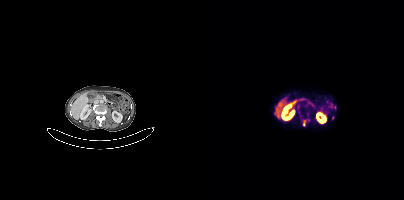
- Paired axial CT (left) and PSMA PET (right), 68Ga-PSMA tracer
- acquired on Siemens Biograph mCT Flow 20
- slice position z = -899 mm
Findings: Coordinates are pixels of the whole 404×200 image, on the PET (right) panel. (showing 1 of 3 foci) PSMA-avid tumor lesion bounding box (x1, y1, x2, y2): x1=303 y1=120 x2=306 y2=126.